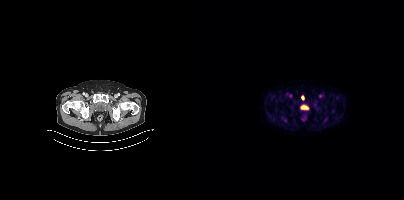
{"image_size":[404,200],"boxes_on":"pet_panel","coord_format":"x0,y0,x1,y1","partial":true,"lesion_bboxes":[[283,118,287,122],[324,117,327,122]],"small_foci_centers":[[302,97]],"modality":"PSMA PET/CT","view":"axial","tracer":"[18F]PSMA-1007"}